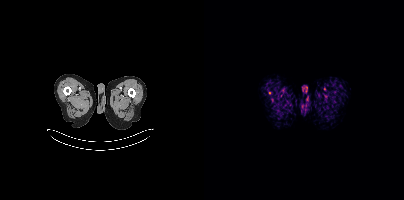
Coordinates are pixels of the whole 404×200 image, on the PET (right) panel. Small PSMA-avid focus (2 to 4 PET voxels across) near (center x, center y): (269, 92). Left: CT. Right: PSMA PET, same axial level, 18F tracer. Acquired on Siemens Biograph mCT Flow 20. Slice position z = -924 mm. PET matrix 200×200, 4.1 mm in-plane voxel size.